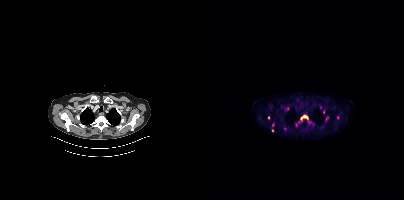
Findings: Coordinates are pixels of the whole 404×200 image, on the PET (right) panel. (showing 5 of 10 foci) PSMA-avid tumor lesion bounding box (x1, y1, x2, y2): x1=300 y1=114 x2=308 y2=121. Small PSMA-avid foci (2 to 4 PET voxels across) near (center x, center y): (268, 117) | (272, 130) | (323, 111) | (284, 128).
- Paired axial CT (left) and PSMA PET (right), 18F tracer
- slice position z = -404 mm
- PET matrix 200×200, 4.1 mm in-plane voxel size